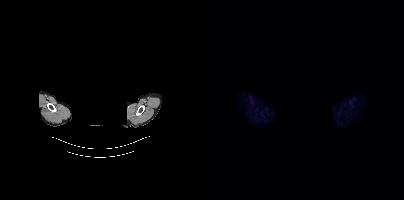
Face de-identified by blanking a block of the head.
This slice has no annotated PSMA-avid lesion.